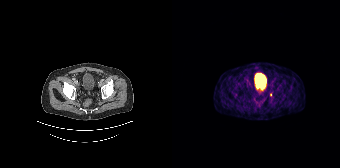
- Left: CT. Right: PSMA PET, same axial level, 68Ga-PSMA tracer
- slice position z = -1196 mm
Findings: Only PSMA-avid lesion pieces thinner than 2 PET voxels on this slice (not listed).